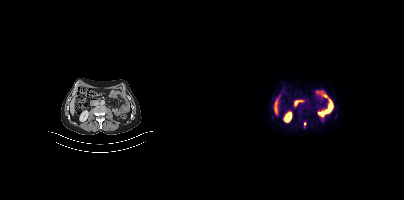
Coordinates are pixels of the whole 404×200 image, on the PET (right) panel. PSMA-avid tumor lesion bounding box (x0, y0)-(x1, y1): (304, 122)-(306, 126).